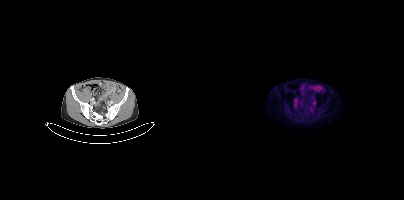
- Left: CT. Right: PSMA PET, same axial level, 18F-PSMA tracer
- acquired on Siemens Biograph mCT Flow 20
Findings: Negative for PSMA-avid disease on this slice.